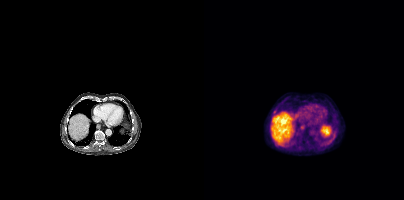
- Paired axial CT (left) and PSMA PET (right), [18F]PSMA-1007 tracer
Findings: Coordinates are pixels of the whole 404×200 image, on the PET (right) panel. Small PSMA-avid focus (2 to 4 PET voxels across) near (center x, center y): (274, 112).